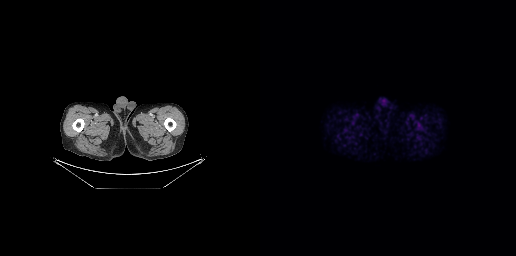
{"modality":"PSMA PET/CT","view":"axial","tracer":"18F-PSMA","image_size":[516,256],"boxes_on":"pet_panel","coord_format":"x0,y0,x1,y1","psma_avid_lesions":false}